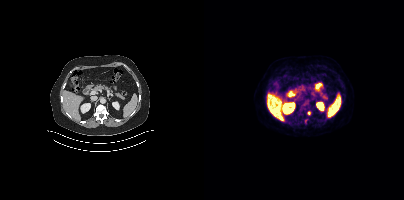
- Two-panel axial: CT | PSMA PET, [18F]PSMA-1007 tracer
- acquired on Siemens Biograph mCT Flow 20
Findings: Coordinates are pixels of the whole 404×200 image, on the PET (right) panel. Small PSMA-avid foci (2 to 4 PET voxels across) near (center x, center y): (308, 113) | (305, 120).